modality: PSMA PET/CT | tracer: 68Ga | view: axial
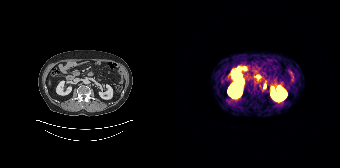
Coordinates are pixels of the whole 340×168 image, on the PET (right) panel. Small PSMA-avid focus (2 to 4 PET voxels across) near (center x, center y): (264, 86).